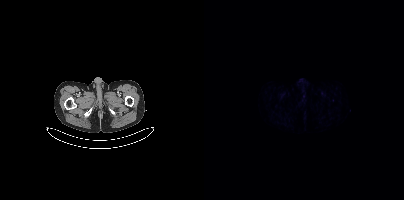
Left: CT. Right: PSMA PET, same axial level, 68Ga-PSMA tracer. Slice 33 of 411. PET matrix 200×200, 4.1 mm in-plane voxel size. This slice has no annotated PSMA-avid lesion.